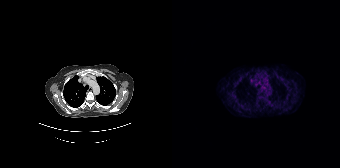
Findings: No tumor lesions annotated on this slice.
- Left: CT. Right: PSMA PET, same axial level, [68Ga]Ga-PSMA-11 tracer
- acquired on Siemens Biograph 64-4R TruePoint